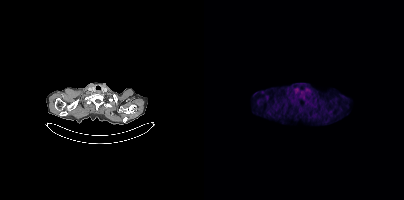
This slice has no annotated PSMA-avid lesion.